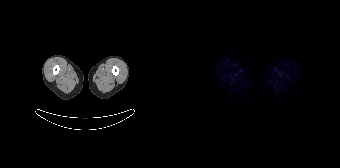
{"modality":"PSMA PET/CT","view":"axial","tracer":"[18F]PSMA-1007","image_size":[340,168],"boxes_on":"pet_panel","coord_format":"x0,y0,x1,y1","psma_avid_lesions":false}